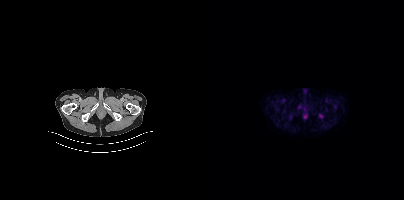
modality: PSMA PET/CT | tracer: [18F]PSMA-1007 | view: axial | PET matrix: 200×200
Negative for PSMA-avid disease on this slice.